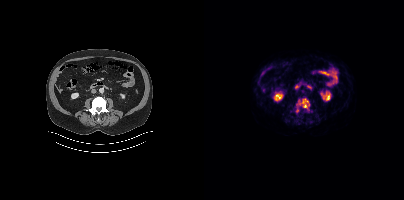
{"modality":"PSMA PET/CT","view":"axial","tracer":"18F-PSMA","image_size":[404,200],"boxes_on":"pet_panel","coord_format":"x0,y0,x1,y1","partial":true,"lesion_bboxes":[[295,98,309,112]]}